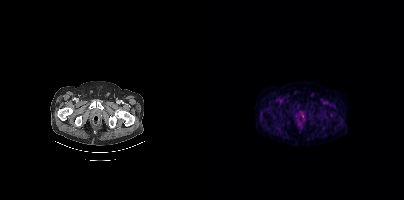
This slice has no annotated PSMA-avid lesion.
modality: PSMA PET/CT | tracer: 18F-PSMA | view: axial